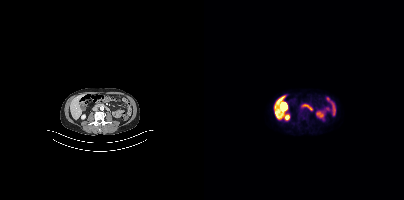
{"modality":"PSMA PET/CT","view":"axial","tracer":"[18F]PSMA-1007","image_size":[404,200],"boxes_on":"pet_panel","coord_format":"x0,y0,x1,y1","psma_avid_lesions":false}